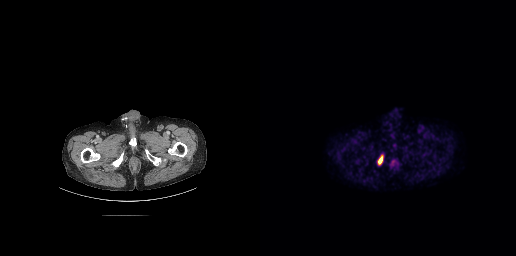
Technique: Two-panel axial: CT | PSMA PET, 18F-PSMA tracer. PET matrix 256×256, 2.7 mm in-plane voxel size.
Findings: Coordinates are pixels of the whole 516×256 image, on the PET (right) panel. PSMA-avid tumor lesion bounding boxes (x1, y1, x2, y2): x1=378 y1=155 x2=383 y2=164; x1=391 y1=161 x2=398 y2=166.